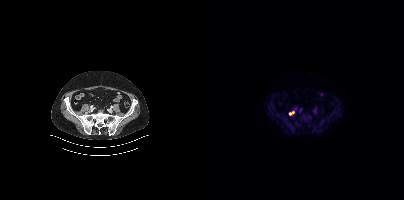
Two-panel axial: CT | PSMA PET, 18F tracer. Acquired on Siemens Biograph mCT Flow 20. PET matrix 200×200, 4.1 mm in-plane voxel size. Coordinates are pixels of the whole 404×200 image, on the PET (right) panel. PSMA-avid tumor lesion bounding box (x0,y0,x1,y1): [289,111,294,115].